- Paired axial CT (left) and PSMA PET (right), [68Ga]Ga-PSMA-11 tracer
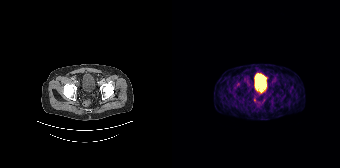
Findings: Negative for PSMA-avid disease on this slice.